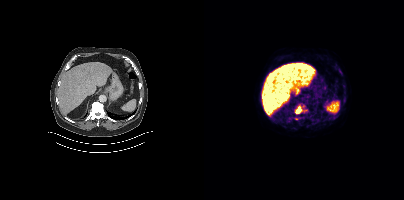
Paired axial CT (left) and PSMA PET (right), 18F tracer.
Coordinates are pixels of the whole 404×200 image, on the PET (right) panel. PSMA-avid tumor lesion bounding boxes:
| # | x0 | y0 | x1 | y1 |
|---|---|---|---|---|
| 1 | 297 | 105 | 307 | 113 |